modality: PSMA PET/CT | tracer: [18F]PSMA-1007 | view: axial
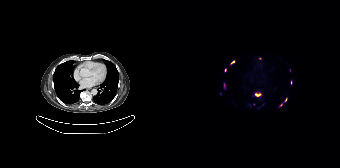
Coordinates are pixels of the whole 340×168 image, on the PET (right) panel. (showing 9 of 10 foci) PSMA-avid tumor lesion bounding boxes (x1, y1, x2, y2): x1=254 y1=92 x2=261 y2=96 | x1=279 y1=97 x2=287 y2=107 | x1=230 y1=60 x2=235 y2=64 | x1=224 y1=83 x2=225 y2=88 | x1=291 y1=80 x2=292 y2=84. Small PSMA-avid foci (2 to 4 PET voxels across) near (center x, center y): (225, 69) | (260, 58) | (253, 104) | (220, 93).